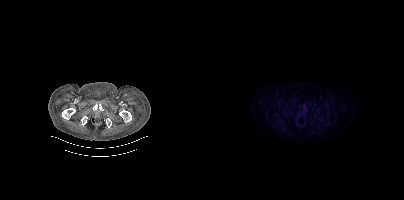
No tumor lesions annotated on this slice.
modality: PSMA PET/CT | tracer: 18F | view: axial